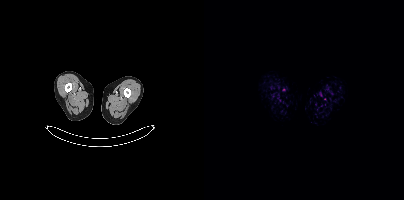
modality: PSMA PET/CT | tracer: 18F-PSMA | view: axial | PET matrix: 200×200
This slice has no annotated PSMA-avid lesion.